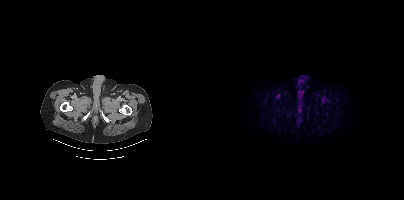
{"modality":"PSMA PET/CT","view":"axial","tracer":"18F","image_size":[404,200],"boxes_on":"pet_panel","coord_format":"x0,y0,x1,y1","lesion_bboxes":[],"small_foci_centers":[[327,99]]}